Left: CT. Right: PSMA PET, same axial level, 18F tracer.
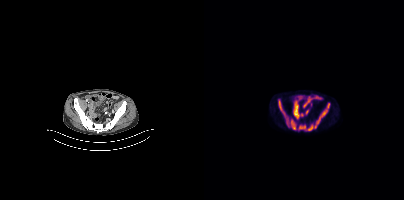
Coordinates are pixels of the whole 404×200 image, on the PET (right) panel. PSMA-avid tumor lesion bounding boxes:
| # | x0 | y0 | x1 | y1 |
|---|---|---|---|---|
| 1 | 278 | 99 | 296 | 129 |
| 2 | 312 | 103 | 329 | 128 |
| 3 | 298 | 125 | 310 | 130 |